Two-panel axial: CT | PSMA PET, [18F]PSMA-1007 tracer. Slice position z = -672 mm.
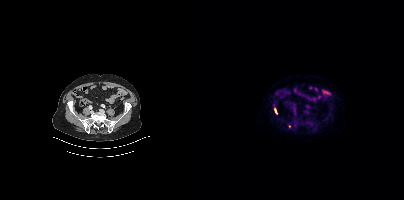
Coordinates are pixels of the whole 404×200 image, on the PET (right) panel. Small PSMA-avid foci (2 to 4 PET voxels across) near (center x, center y): (275, 110); (289, 126).